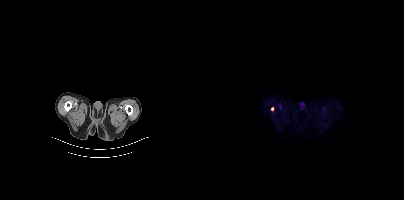
Paired axial CT (left) and PSMA PET (right), [18F]PSMA-1007 tracer. Slice 29 of 411. Coordinates are pixels of the whole 404×200 image, on the PET (right) panel. Small PSMA-avid focus (2 to 4 PET voxels across) near (center x, center y): (272, 108).